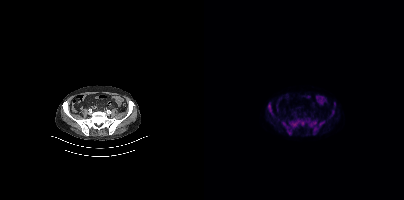
Findings: Coordinates are pixels of the whole 404×200 image, on the PET (right) panel. (showing 3 of 4 foci) PSMA-avid tumor lesion bounding boxes (x0,y0,x1,y1): [282,118,324,134] [268,104,273,115] [331,111,334,116].
- Left: CT. Right: PSMA PET, same axial level, 18F tracer
- acquired on Siemens Biograph mCT Flow 20
- PET matrix 200×200, 4.1 mm in-plane voxel size